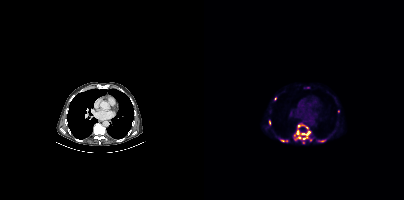
Coordinates are pixels of the whole 404×200 image, on the PET (right) panel. PSMA-avid tumor lesion bounding boxes (x0, y0)-(x1, y1): (294, 124)-(308, 139) | (301, 131)-(309, 143) | (319, 140)-(325, 141) | (269, 120)-(270, 124). Small PSMA-avid foci (2 to 4 PET voxels across) near (center x, center y): (308, 87) | (338, 111) | (282, 140) | (310, 139) | (286, 140) | (275, 98).
modality: PSMA PET/CT | tracer: 18F | view: axial